modality: PSMA PET/CT | tracer: [18F]PSMA-1007 | view: axial | PET matrix: 200×200
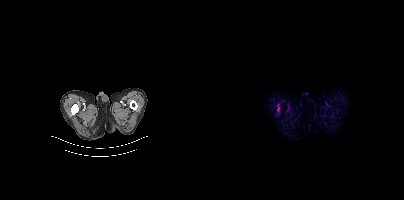
Coordinates are pixels of the whole 404×200 image, on the PET (right) panel. (showing 1 of 2 foci) PSMA-avid tumor lesion bounding box (x0,y0,x1,y1): [277,104,280,112].